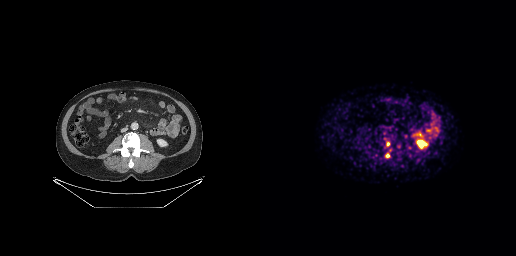
Coordinates are pixels of the whole 516×256 image, on the PET (right) panel. (showing 1 of 2 foci) Small PSMA-avid focus (2 to 4 PET voxels across) near (center x, center y): (387, 155).